- Left: CT. Right: PSMA PET, same axial level, [68Ga]Ga-PSMA-11 tracer
- slice 35 of 397
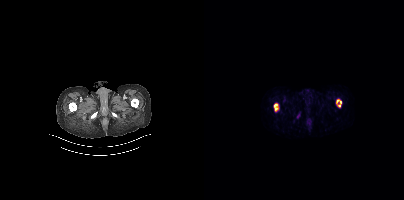
Findings: No PSMA-avid tumor lesions on this slice.